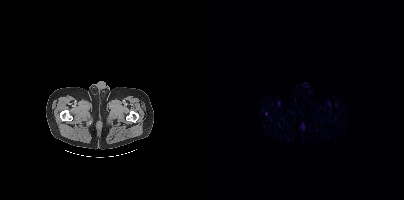
Paired axial CT (left) and PSMA PET (right), 18F-PSMA tracer. Slice 19 of 417. Coordinates are pixels of the whole 404×200 image, on the PET (right) panel. Small PSMA-avid focus (2 to 4 PET voxels across) near (center x, center y): (266, 113).